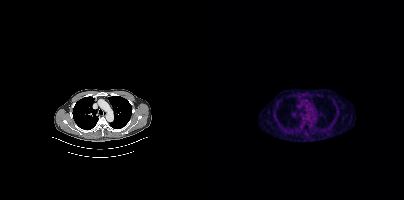
This slice has no annotated PSMA-avid lesion. Left: CT. Right: PSMA PET, same axial level, 18F-PSMA tracer. Slice position z = -14 mm.